Technique: Two-panel axial: CT | PSMA PET, 18F-PSMA tracer. acquired on Siemens Biograph mCT Flow 20. slice position z = -1011 mm.
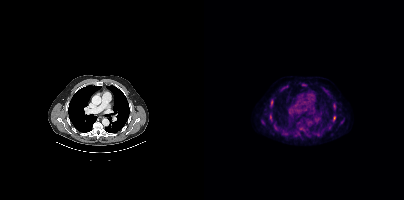
Findings: Coordinates are pixels of the whole 404×200 image, on the PET (right) panel. (showing 3 of 6 foci) PSMA-avid tumor lesion bounding box (x0, y0)-(x1, y1): (333, 116)-(335, 120). Small PSMA-avid foci (2 to 4 PET voxels across) near (center x, center y): (272, 101) | (271, 106).